modality: PSMA PET/CT | tracer: [18F]PSMA-1007 | view: axial | PET matrix: 200×200
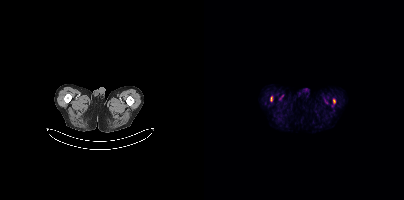
Coordinates are pixels of the whole 404×200 image, on the PET (right) panel. PSMA-avid tumor lesion bounding boxes (x0,y0,x1,y1): [270,96,272,101], [333,99,335,103].